An anonymization step blacked out a rectangle in this scan. Paired axial CT (left) and PSMA PET (right), 18F-PSMA tracer. PET matrix 200×200, 4.1 mm in-plane voxel size.
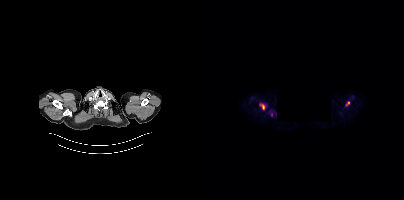
Coordinates are pixels of the whole 404×200 image, on the PET (right) panel. PSMA-avid tumor lesion bounding boxes:
| # | x0 | y0 | x1 | y1 |
|---|---|---|---|---|
| 1 | 262 | 105 | 264 | 109 |
Small PSMA-avid focus (2 to 4 PET voxels across) near (center x, center y): (348, 102).